modality: PSMA PET/CT | tracer: 18F-PSMA | view: axial
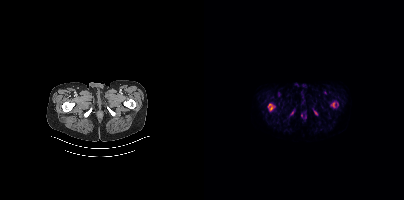
Coordinates are pixels of the whole 404×200 image, on the PET (right) panel. PSMA-avid tumor lesion bounding boxes (x0,y0,x1,y1): [268,103,275,111], [331,102,334,107]. Small PSMA-avid foci (2 to 4 PET voxels across) near (center x, center y): (292, 112), (315, 112).